Technique: Left: CT. Right: PSMA PET, same axial level, 18F-PSMA tracer. acquired on Siemens Biograph mCT Flow 20.
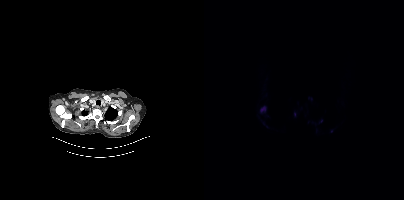
Findings: Coordinates are pixels of the whole 404×200 image, on the PET (right) panel. (showing 2 of 5 foci) PSMA-avid tumor lesion bounding boxes (x0,y0,x1,y1): [261,107,265,111] [294,112,295,116].